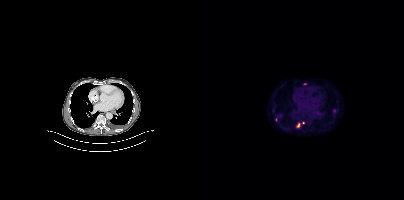
Findings: Coordinates are pixels of the whole 404×200 image, on the PET (right) panel. (showing 5 of 6 foci) PSMA-avid tumor lesion bounding boxes (x0, y0)-(x1, y1): (333, 109)-(336, 113); (297, 123)-(300, 127). Small PSMA-avid foci (2 to 4 PET voxels across) near (center x, center y): (317, 112); (276, 119); (303, 122).
- Paired axial CT (left) and PSMA PET (right), 18F-PSMA tracer
- slice position z = 340 mm